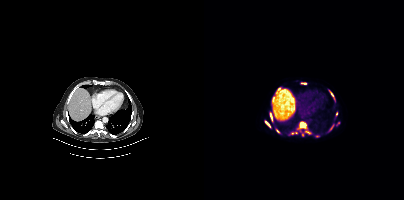
Left: CT. Right: PSMA PET, same axial level, 18F tracer.
Coordinates are pixels of the whole 404×200 image, on the PET (right) panel. PSMA-avid tumor lesion bounding boxes (partial; 4 more foci not listed):
| # | x0 | y0 | x1 | y1 |
|---|---|---|---|---|
| 1 | 300 | 122 | 306 | 128 |
| 2 | 265 | 121 | 270 | 127 |
| 3 | 270 | 113 | 272 | 120 |
| 4 | 272 | 102 | 273 | 106 |
Small PSMA-avid foci (2 to 4 PET voxels across) near (center x, center y): (332, 94); (277, 130); (278, 89); (336, 113); (307, 132); (304, 83); (331, 128).